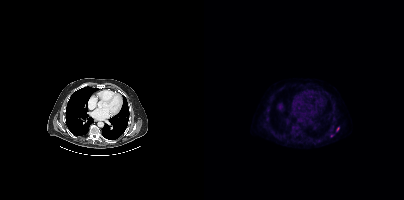
{"modality":"PSMA PET/CT","view":"axial","tracer":"18F","image_size":[404,200],"boxes_on":"pet_panel","coord_format":"x0,y0,x1,y1","partial":true,"lesion_bboxes":[]}